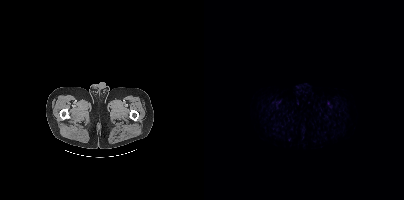
Technique: Paired axial CT (left) and PSMA PET (right), 18F-PSMA tracer. slice 13 of 417.
Findings: No PSMA-avid tumor lesions on this slice.